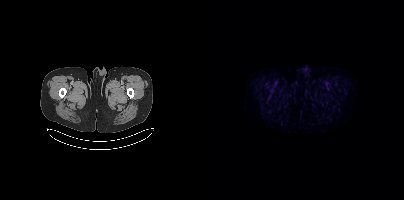
Paired axial CT (left) and PSMA PET (right), 18F tracer. Slice position z = -819 mm.
Coordinates are pixels of the whole 404×200 image, on the PET (right) panel. PSMA-avid tumor lesion bounding boxes:
| # | x0 | y0 | x1 | y1 |
|---|---|---|---|---|
| 1 | 269 | 88 | 273 | 92 |
Small PSMA-avid foci (2 to 4 PET voxels across) near (center x, center y): (330, 92); (330, 96).